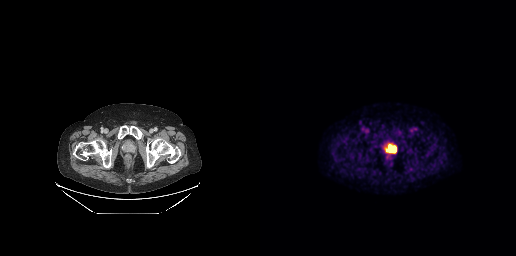
Technique: Two-panel axial: CT | PSMA PET, 18F-PSMA tracer. slice 87 of 299. PET matrix 256×256, 2.7 mm in-plane voxel size.
Findings: Coordinates are pixels of the whole 516×256 image, on the PET (right) panel. PSMA-avid tumor lesion bounding box (x0,y0,x1,y1): [385,144,396,153].